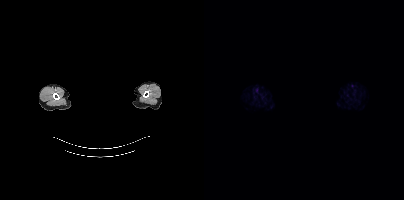
Technique: Paired axial CT (left) and PSMA PET (right), 18F tracer.
Note: Face de-identified by blanking a block of the head.
Findings: This slice has no annotated PSMA-avid lesion.